Left: CT. Right: PSMA PET, same axial level, 18F tracer. PET matrix 200×200, 4.1 mm in-plane voxel size.
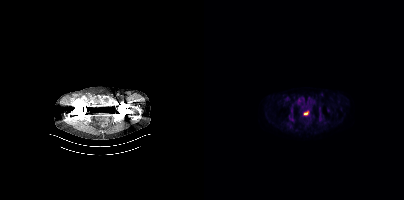
Coordinates are pixels of the whole 404×200 image, on the PET (right) panel. PSMA-avid tumor lesion bounding boxes:
| # | x0 | y0 | x1 | y1 |
|---|---|---|---|---|
| 1 | 304 | 112 | 308 | 114 |